- Two-panel axial: CT | PSMA PET, 68Ga-PSMA tracer
- PET matrix 168×168, 4.1 mm in-plane voxel size
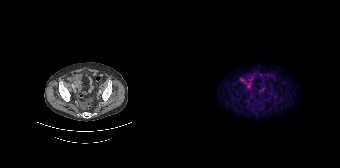
Findings: Coordinates are pixels of the whole 340×168 image, on the PET (right) panel. Small PSMA-avid focus (2 to 4 PET voxels across) near (center x, center y): (242, 80).